Paired axial CT (left) and PSMA PET (right), 18F tracer. PET matrix 200×200, 4.1 mm in-plane voxel size.
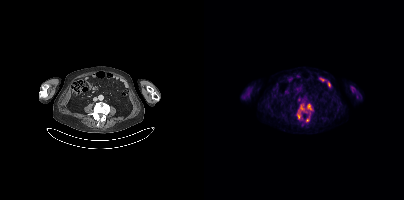
Coordinates are pixels of the whole 404×200 image, on the PET (right) panel. (showing 2 of 4 foci) PSMA-avid tumor lesion bounding boxes (x0,y0,x1,y1): [297,103,313,119]; [306,116,309,122].